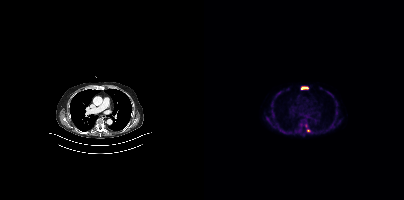
Left: CT. Right: PSMA PET, same axial level, 18F tracer. Acquired on Siemens Biograph mCT Flow 20. Slice position z = -1111 mm. PET matrix 200×200, 4.1 mm in-plane voxel size. Coordinates are pixels of the whole 404×200 image, on the PET (right) panel. PSMA-avid tumor lesion bounding boxes (x0, y0)-(x1, y1): (301, 86)-(308, 89) / (305, 123)-(310, 131) / (272, 113)-(274, 118).